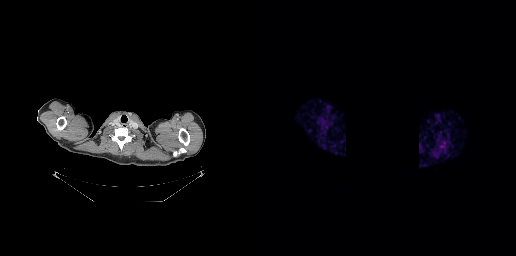
{"modality":"PSMA PET/CT","view":"axial","tracer":"18F","image_size":[516,256],"boxes_on":"pet_panel","coord_format":"x0,y0,x1,y1","psma_avid_lesions":false,"redaction":"rectangle blanked before release"}